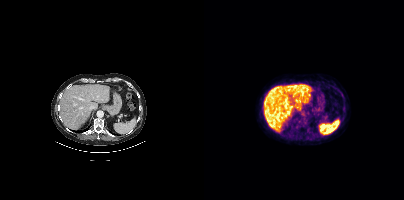
Technique: Paired axial CT (left) and PSMA PET (right), 18F tracer. acquired on Siemens Biograph mCT Flow 20. slice position z = -535 mm.
Findings: Negative for PSMA-avid disease on this slice.